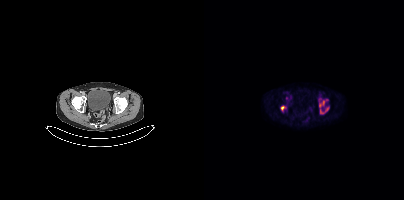
- Paired axial CT (left) and PSMA PET (right), 18F-PSMA tracer
- slice position z = -1462 mm
- PET matrix 200×200, 4.1 mm in-plane voxel size
Findings: Coordinates are pixels of the whole 404×200 image, on the PET (right) panel. (showing 2 of 4 foci) PSMA-avid tumor lesion bounding boxes (x1, y1, x2, y2): x1=319 y1=99 x2=329 y2=114; x1=280 y1=105 x2=286 y2=111.